Technique: Left: CT. Right: PSMA PET, same axial level, 68Ga tracer. acquired on Siemens Biograph mCT Flow 20.
Note: Head region blanked for anonymization (face removed).
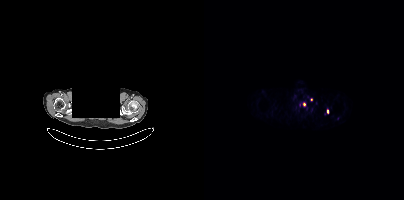
Findings: Coordinates are pixels of the whole 404×200 image, on the PET (right) panel. Small PSMA-avid foci (2 to 4 PET voxels across) near (center x, center y): (304, 104) / (327, 111) / (311, 99) / (299, 104).